modality: PSMA PET/CT | tracer: [18F]PSMA-1007 | view: axial | PET matrix: 200×200
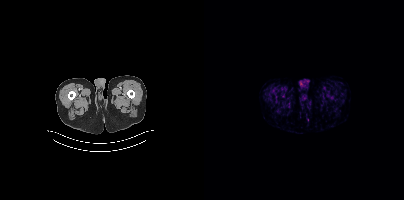
Negative for PSMA-avid disease on this slice.